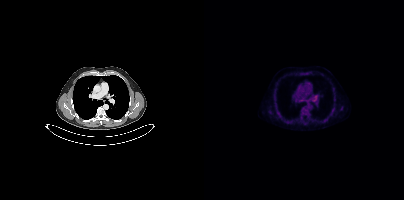
Findings: This slice has no annotated PSMA-avid lesion.
- Paired axial CT (left) and PSMA PET (right), [18F]PSMA-1007 tracer
- acquired on Siemens Biograph mCT Flow 20
- PET matrix 200×200, 4.1 mm in-plane voxel size